Two-panel axial: CT | PSMA PET, [18F]PSMA-1007 tracer. Slice position z = -1345 mm.
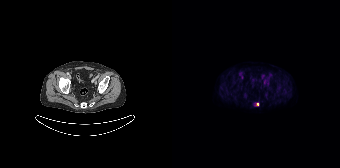
Coordinates are pixels of the whole 340×168 image, on the PET (right) panel. Small PSMA-avid focus (2 to 4 PET voxels across) near (center x, center y): (257, 104).